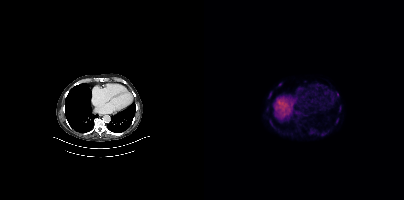
Coordinates are pixels of the whole 404×200 image, on the PET (right) panel. PSMA-avid tumor lesion bounding boxes:
| # | x0 | y0 | x1 | y1 |
|---|---|---|---|---|
| 1 | 270 | 123 | 275 | 128 |
| 2 | 268 | 93 | 271 | 98 |
| 3 | 336 | 92 | 338 | 96 |
| 4 | 336 | 118 | 338 | 122 |
| 5 | 339 | 106 | 340 | 111 |
Small PSMA-avid focus (2 to 4 PET voxels across) near (center x, center y): (280, 84).
Paired axial CT (left) and PSMA PET (right), 18F-PSMA tracer. Slice position z = -472 mm.